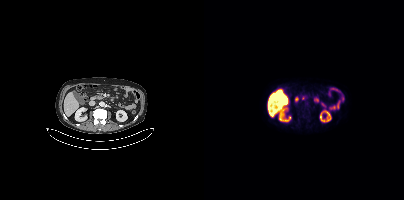
No PSMA-avid tumor lesions on this slice.